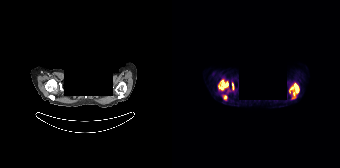
{"modality":"PSMA PET/CT","view":"axial","tracer":"68Ga-PSMA","image_size":[340,168],"boxes_on":"pet_panel","coord_format":"x0,y0,x1,y1","deidentification":"face masked with black rectangle","lesion_bboxes":[[289,82,299,99],[218,79,228,90],[223,95,227,100],[232,82,234,90]]}